- Paired axial CT (left) and PSMA PET (right), 18F tracer
- PET matrix 200×200, 4.1 mm in-plane voxel size
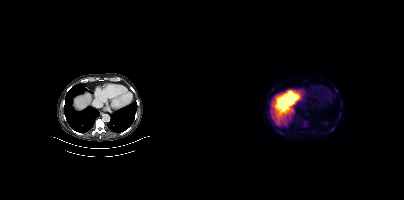
Findings: Coordinates are pixels of the whole 404×200 image, on the PET (right) panel. (showing 2 of 3 foci) Small PSMA-avid foci (2 to 4 PET voxels across) near (center x, center y): (332, 128) (339, 115).